Left: CT. Right: PSMA PET, same axial level, 18F tracer. Acquired on Siemens Biograph mCT Flow 20. Slice position z = -903 mm.
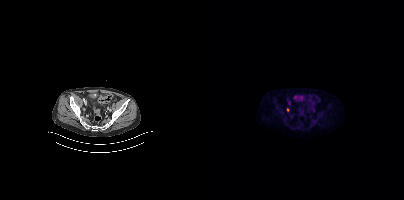
Negative for PSMA-avid disease on this slice.